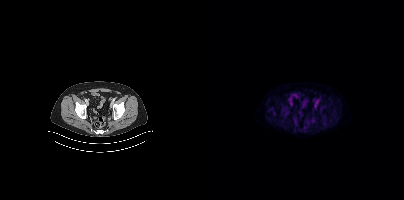
Coordinates are pixels of the whole 404×200 image, on the PET (right) panel. PSMA-avid tumor lesion bounding box (x1, y1, x2, y2): x1=288 y1=97 x2=292 y2=101.